Left: CT. Right: PSMA PET, same axial level, 68Ga tracer. Slice position z = -308 mm. Facial anatomy redacted by setting a rectangular region of the head to black.
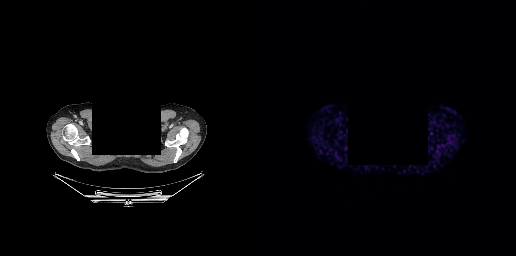
Negative for PSMA-avid disease on this slice.